modality: PSMA PET/CT | tracer: [18F]PSMA-1007 | view: axial | PET matrix: 168×168 | deidentification: privacy mask over head
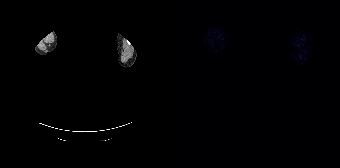
This slice has no annotated PSMA-avid lesion.